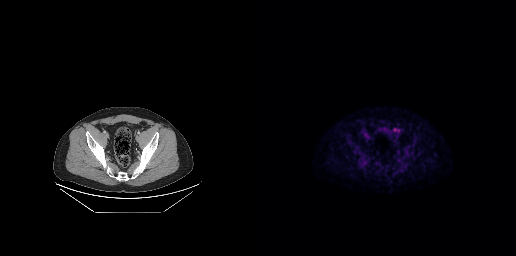
Findings: Coordinates are pixels of the whole 516×256 image, on the PET (right) panel. PSMA-avid tumor lesion bounding boxes (x1, y1, x2, y2): x1=393 y1=128 x2=398 y2=131 | x1=405 y1=148 x2=408 y2=153.
- Left: CT. Right: PSMA PET, same axial level, 18F-PSMA tracer